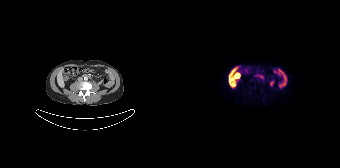
Two-panel axial: CT | PSMA PET, [18F]PSMA-1007 tracer. Acquired on Siemens Biograph 64-4R TruePoint. No PSMA-avid tumor lesions on this slice.